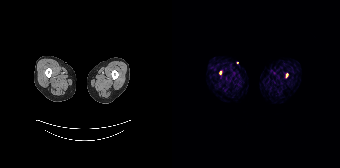
Two-panel axial: CT | PSMA PET, 68Ga tracer. Slice position z = -1445 mm.
Coordinates are pixels of the whole 340×168 image, on the PET (right) panel. PSMA-avid tumor lesion bounding boxes:
| # | x0 | y0 | x1 | y1 |
|---|---|---|---|---|
| 1 | 286 | 73 | 287 | 77 |
Small PSMA-avid focus (2 to 4 PET voxels across) near (center x, center y): (220, 72).